modality: PSMA PET/CT | tracer: 18F-PSMA | view: axial
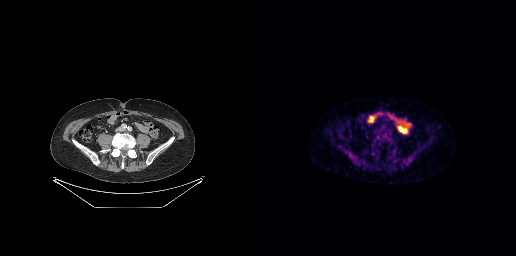
Negative for PSMA-avid disease on this slice.